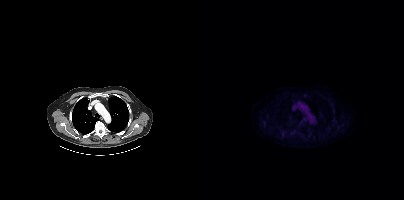
{"modality":"PSMA PET/CT","view":"axial","tracer":"18F-PSMA","image_size":[404,200],"boxes_on":"pet_panel","coord_format":"x0,y0,x1,y1","psma_avid_lesions":false}